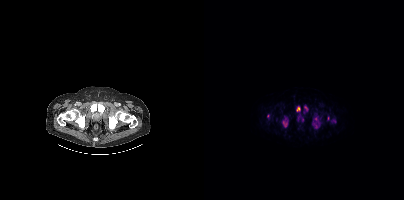
Coordinates are pixels of the whole 404×200 image, on the PET (right) panel. PSMA-avid tumor lesion bounding boxes (x0,y0,x1,y1): [283,121,287,127] [296,106,300,111] [332,119,336,122]. Small PSMA-avid foci (2 to 4 PET voxels across) near (center x, center y): (268, 115) (302, 120) (306, 108) (328, 118) (316, 126).
modality: PSMA PET/CT | tracer: [18F]PSMA-1007 | view: axial